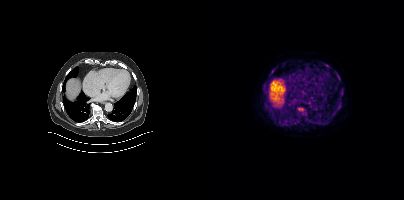
Coordinates are pixels of the whole 404×200 image, on the PET (right) panel. (showing 7 of 8 foci) PSMA-avid tumor lesion bounding boxes (x1, y1, x2, y2): x1=323 y1=119 x2=329 y2=124 | x1=336 y1=106 x2=340 y2=110 | x1=298 y1=108 x2=303 y2=110 | x1=340 y1=92 x2=343 y2=96 | x1=325 y1=64 x2=329 y2=67. Small PSMA-avid foci (2 to 4 PET voxels across) near (center x, center y): (265, 89) | (270, 74).